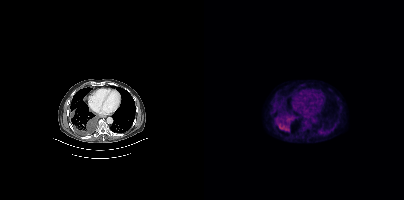
Coordinates are pixels of the whole 404×200 image, on the PET (right) panel. PSMA-avid tumor lesion bounding boxes:
| # | x0 | y0 | x1 | y1 |
|---|---|---|---|---|
| 1 | 276 | 120 | 289 | 131 |
| 2 | 289 | 116 | 294 | 120 |
Left: CT. Right: PSMA PET, same axial level, 18F tracer. Acquired on Siemens Biograph mCT Flow 20. Slice 259 of 429.